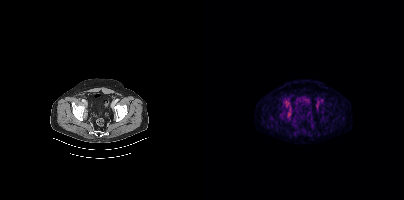
Coordinates are pixels of the whole 404×200 image, on the PET (right) panel. Small PSMA-avid focus (2 to 4 PET voxels across) near (center x, center y): (288, 114). Two-panel axial: CT | PSMA PET, 18F-PSMA tracer. Acquired on Siemens Biograph mCT Flow 20.